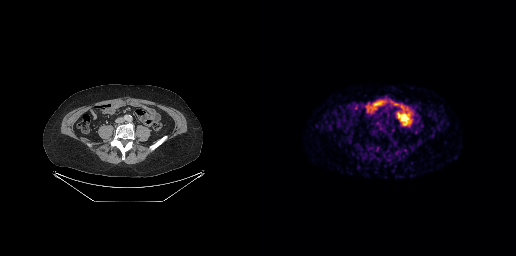
Two-panel axial: CT | PSMA PET, 68Ga-PSMA tracer. Acquired on GE Discovery 690. Slice 123 of 299. PET matrix 256×256, 2.7 mm in-plane voxel size. No tumor lesions annotated on this slice.